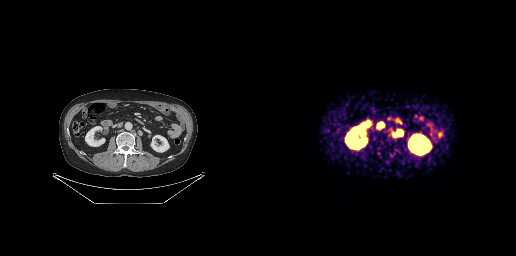
Paired axial CT (left) and PSMA PET (right), 68Ga tracer. Acquired on GE Discovery 690. Slice position z = -684 mm. PET matrix 256×256, 2.7 mm in-plane voxel size.
Coordinates are pixels of the whole 516×256 image, on the PET (right) panel. PSMA-avid tumor lesion bounding boxes:
| # | x0 | y0 | x1 | y1 |
|---|---|---|---|---|
| 1 | 398 | 130 | 402 | 135 |
| 2 | 378 | 123 | 383 | 127 |
Small PSMA-avid focus (2 to 4 PET voxels across) near (center x, center y): (394, 134).